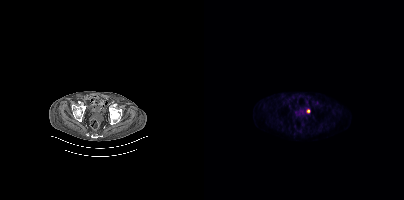
{"modality":"PSMA PET/CT","view":"axial","tracer":"18F","image_size":[404,200],"boxes_on":"pet_panel","coord_format":"x0,y0,x1,y1","partial":true,"lesion_bboxes":[]}